modality: PSMA PET/CT | tracer: 18F-PSMA | view: axial | PET matrix: 200×200
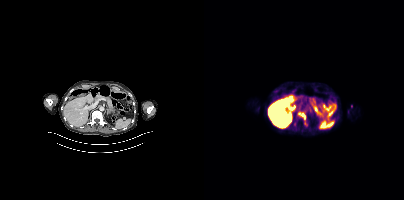
Coordinates are pixels of the whole 404×200 image, on the PET (right) panel. (showing 1 of 2 foci) PSMA-avid tumor lesion bounding box (x0,y0,x1,y1): [298,111,306,120].